modality: PSMA PET/CT | tracer: 18F | view: axial
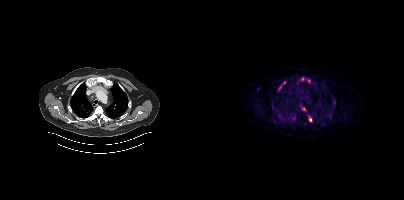
Coordinates are pixels of the whole 404×200 image, on the PET (right) panel. (showing 11 of 12 foci) PSMA-avid tumor lesion bounding boxes (x0, y0)-(x1, y1): (288, 113)-(296, 122) | (278, 81)-(285, 90) | (304, 115)-(311, 124) | (328, 111)-(333, 116) | (332, 99)-(336, 103) | (301, 107)-(306, 111) | (275, 113)-(279, 116) | (307, 79)-(310, 83). Small PSMA-avid foci (2 to 4 PET voxels across) near (center x, center y): (302, 78) | (323, 81) | (272, 103).